Technique: Two-panel axial: CT | PSMA PET, 18F tracer. acquired on Siemens Biograph mCT Flow 20.
Note: Privacy masking over the head, with the pixels inside a rectangle set to black.
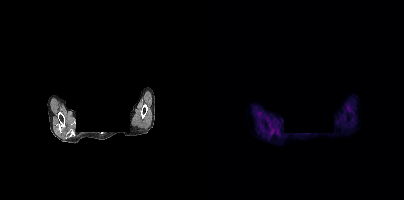
Findings: No PSMA-avid tumor lesions on this slice.